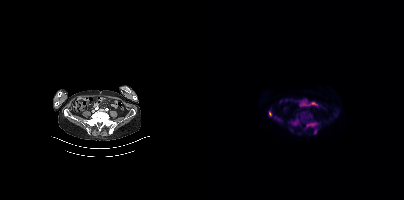
Coordinates are pixels of the whole 404×200 image, on the PET (right) panel. (showing 4 of 6 foci) PSMA-avid tumor lesion bounding boxes (x1, y1, x2, y2): x1=307 y1=122 x2=317 y2=127; x1=290 y1=120 x2=298 y2=125; x1=314 y1=128 x2=317 y2=133; x1=269 y1=112 x2=271 y2=116.